Left: CT. Right: PSMA PET, same axial level, [18F]PSMA-1007 tracer. Slice 19 of 431.
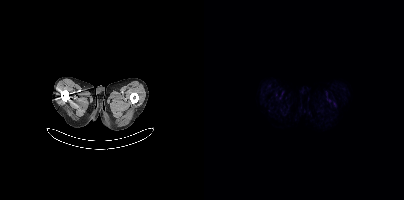
Negative for PSMA-avid disease on this slice.